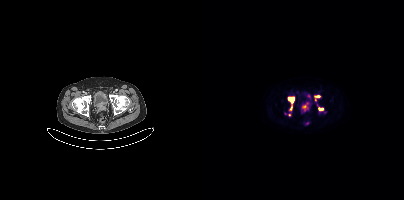
Technique: Paired axial CT (left) and PSMA PET (right), 18F tracer. slice 67 of 407. PET matrix 200×200, 4.1 mm in-plane voxel size.
Findings: Coordinates are pixels of the whole 404×200 image, on the PET (right) panel. PSMA-avid tumor lesion bounding boxes (x0,y0,x1,y1): [288,97,294,109] [302,104,307,110] [315,95,320,101] [319,108,323,110]. Small PSMA-avid focus (2 to 4 PET voxels across) near (center x, center y): (308, 96).